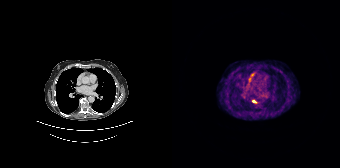
{"modality":"PSMA PET/CT","view":"axial","tracer":"[68Ga]Ga-PSMA-11","image_size":[340,168],"boxes_on":"pet_panel","coord_format":"x0,y0,x1,y1","lesion_bboxes":[],"small_foci_centers":[[253,101]]}